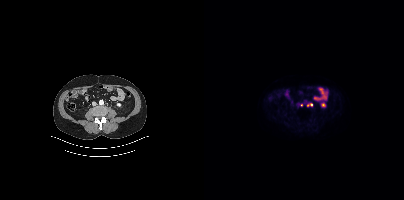
{"modality":"PSMA PET/CT","view":"axial","tracer":"[18F]PSMA-1007","image_size":[404,200],"boxes_on":"pet_panel","coord_format":"x0,y0,x1,y1","lesion_bboxes":[[307,103,312,106]],"small_foci_centers":[[301,104]]}